Technique: Left: CT. Right: PSMA PET, same axial level, 18F-PSMA tracer. slice 62 of 263. PET matrix 256×256, 2.7 mm in-plane voxel size.
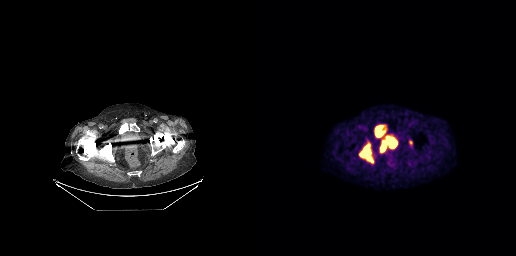
Findings: Coordinates are pixels of the whole 516×256 image, on the PET (right) panel. PSMA-avid tumor lesion bounding boxes (x0, y0)-(x1, y1): (359, 144)-(373, 162); (375, 125)-(385, 137).